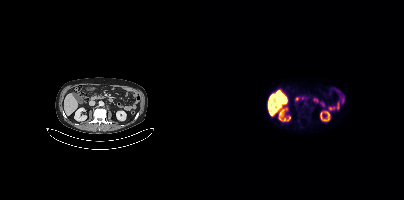
Two-panel axial: CT | PSMA PET, 18F tracer. PET matrix 200×200, 4.1 mm in-plane voxel size. No PSMA-avid tumor lesions on this slice.